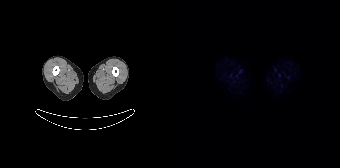
- Left: CT. Right: PSMA PET, same axial level, 18F tracer
- PET matrix 168×168, 4.1 mm in-plane voxel size
Findings: Negative for PSMA-avid disease on this slice.